- Two-panel axial: CT | PSMA PET, 18F-PSMA tracer
- acquired on Siemens Biograph mCT Flow 20
- PET matrix 200×200, 4.1 mm in-plane voxel size
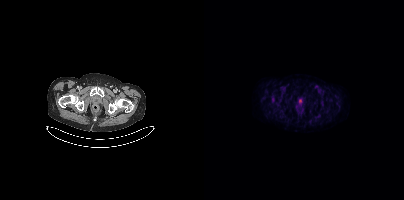
Findings: This slice has no annotated PSMA-avid lesion.